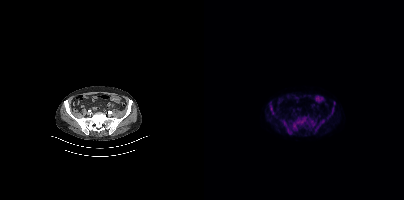
Findings: Coordinates are pixels of the whole 404×200 image, on the PET (right) panel. (showing 6 of 7 foci) PSMA-avid tumor lesion bounding boxes (x0,y0,x1,y1): [290,116,309,130] [281,120,291,133] [315,119,324,132] [308,116,316,126] [270,106,274,114] [327,110,333,118].
Technique: Left: CT. Right: PSMA PET, same axial level, [18F]PSMA-1007 tracer. slice 127 of 427. PET matrix 200×200, 4.1 mm in-plane voxel size.